modality: PSMA PET/CT | tracer: 18F-PSMA | view: axial | PET matrix: 200×200
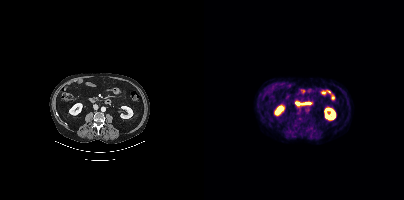
Coordinates are pixels of the whole 404×200 image, on the PET (right) panel. Small PSMA-avid focus (2 to 4 PET voxels across) near (center x, center y): (299, 118).